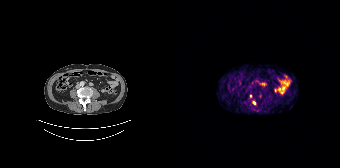
Coordinates are pixels of the whole 340×168 image, on the PET (right) panel. Small PSMA-avid focus (2 to 4 PET voxels across) near (center x, center y): (254, 102). Paired axial CT (left) and PSMA PET (right), 68Ga tracer. Slice 90 of 195. PET matrix 168×168, 4.1 mm in-plane voxel size.